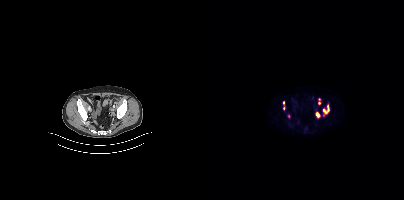
- Two-panel axial: CT | PSMA PET, 18F-PSMA tracer
- acquired on Siemens Biograph mCT Flow 20
- slice position z = -834 mm
Findings: Coordinates are pixels of the whole 404×200 image, on the PET (right) panel. (showing 6 of 7 foci) PSMA-avid tumor lesion bounding boxes (x0,y0,x1,y1): [323,105,329,116]; [316,112,319,117]. Small PSMA-avid foci (2 to 4 PET voxels across) near (center x, center y): (284, 108); (288, 116); (283, 102); (319, 103).